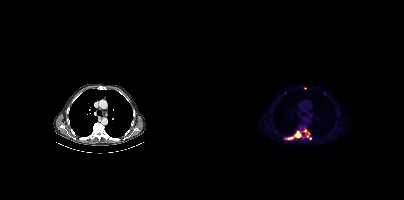
modality: PSMA PET/CT | tracer: 18F | view: axial
Coordinates are pixels of the whole 404×200 image, on the PET (right) panel. (showing 5 of 8 foci) PSMA-avid tumor lesion bounding boxes (x0, y0)-(x1, y1): (286, 129)-(302, 139) | (305, 131)-(309, 136). Small PSMA-avid foci (2 to 4 PET voxels across) near (center x, center y): (303, 137) | (324, 93) | (310, 138).